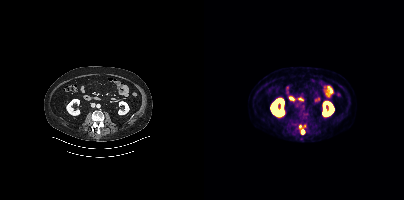
Two-panel axial: CT | PSMA PET, 18F-PSMA tracer. Acquired on Siemens Biograph mCT Flow 20. PET matrix 200×200, 4.1 mm in-plane voxel size. Coordinates are pixels of the whole 404×200 image, on the PET (right) panel. (showing 2 of 3 foci) Small PSMA-avid foci (2 to 4 PET voxels across) near (center x, center y): (303, 132) / (300, 126).